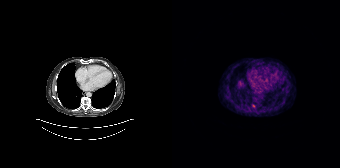
Coordinates are pixels of the whole 340×168 image, on the PET (right) panel. Small PSMA-avid focus (2 to 4 PET voxels across) near (center x, center y): (253, 105).